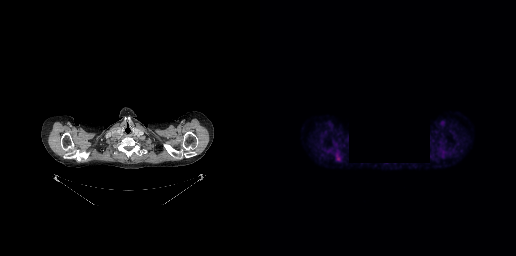
Paired axial CT (left) and PSMA PET (right), 18F-PSMA tracer. PET matrix 256×256, 2.7 mm in-plane voxel size. A region was redacted for de-identification by setting it to black. This slice has no annotated PSMA-avid lesion.